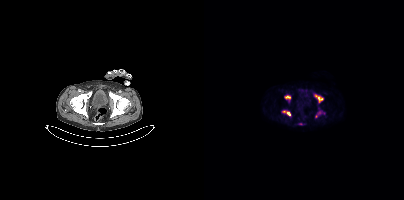
Coordinates are pixels of the whole 404×200 image, on the PET (right) panel. (showing 4 of 6 foci) PSMA-avid tumor lesion bounding boxes (x0, y0)-(x1, y1): (314, 94)-(323, 102); (282, 110)-(290, 115); (284, 95)-(290, 101); (315, 111)-(320, 117).